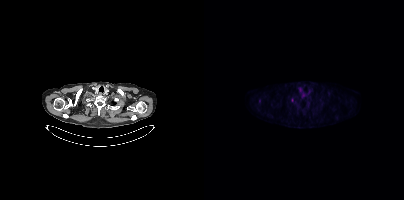
Two-panel axial: CT | PSMA PET, 18F-PSMA tracer. Acquired on Siemens Biograph mCT Flow 20. PET matrix 200×200, 4.1 mm in-plane voxel size. Coordinates are pixels of the whole 404×200 image, on the PET (right) panel. Small PSMA-avid foci (2 to 4 PET voxels across) near (center x, center y): (303, 95); (292, 100).